- Paired axial CT (left) and PSMA PET (right), [18F]PSMA-1007 tracer
- slice 86 of 454
- PET matrix 200×200, 4.1 mm in-plane voxel size
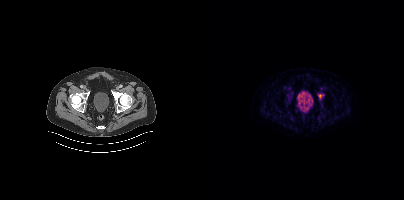
Findings: Coordinates are pixels of the whole 404×200 image, on the PET (right) panel. PSMA-avid tumor lesion bounding box (x0,y0,x1,y1): [318,94,323,99].